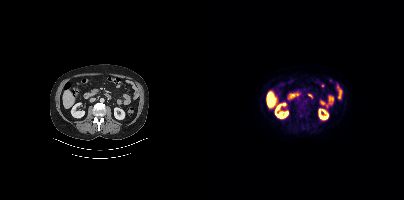
Technique: Paired axial CT (left) and PSMA PET (right), 18F tracer. slice position z = -1153 mm.
Findings: Coordinates are pixels of the whole 404×200 image, on the PET (right) panel. PSMA-avid tumor lesion bounding boxes (x0, y0)-(x1, y1): (297, 102)-(309, 117) / (305, 115)-(308, 119). Small PSMA-avid focus (2 to 4 PET voxels across) near (center x, center y): (297, 120).